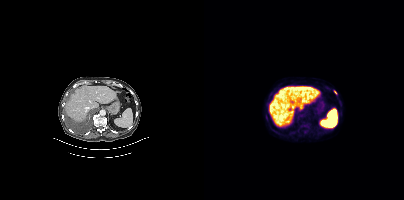
Coordinates are pixels of the whole 404×200 image, on the PET (right) panel. PSMA-avid tumor lesion bounding box (x1, y1, x2, y2): x1=334 y1=90 x2=336 y2=94.